- Left: CT. Right: PSMA PET, same axial level, [18F]PSMA-1007 tracer
- slice position z = -1036 mm
- PET matrix 200×200, 4.1 mm in-plane voxel size
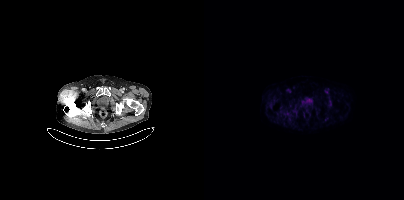
Findings: No tumor lesions annotated on this slice.